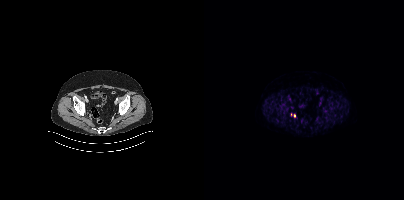
Coordinates are pixels of the whole 404×200 image, on the PET (right) panel. (showing 1 of 2 foci) Small PSMA-avid focus (2 to 4 PET voxels across) near (center x, center y): (294, 115).